Head region blanked for anonymization (face removed). Two-panel axial: CT | PSMA PET, 18F-PSMA tracer. Slice position z = -1100 mm.
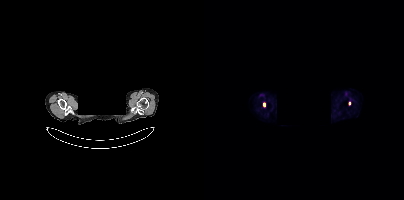
Coordinates are pixels of the whole 404×200 image, on the PET (right) panel. Small PSMA-avid foci (2 to 4 PET voxels across) near (center x, center y): (264, 104) / (349, 103).